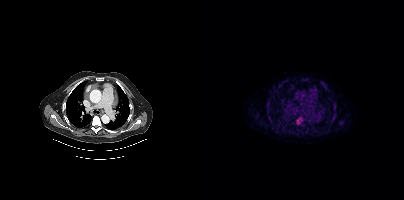
Left: CT. Right: PSMA PET, same axial level, [18F]PSMA-1007 tracer. Slice 335 of 454. PET matrix 200×200, 4.1 mm in-plane voxel size.
Coordinates are pixels of the whole 404×200 image, on the PET (right) panel. PSMA-avid tumor lesion bounding boxes:
| # | x0 | y0 | x1 | y1 |
|---|---|---|---|---|
| 1 | 297 | 117 | 302 | 124 |